- Paired axial CT (left) and PSMA PET (right), [18F]PSMA-1007 tracer
- PET matrix 200×200, 4.1 mm in-plane voxel size
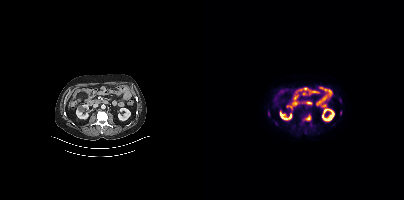
Findings: Coordinates are pixels of the whole 404×200 image, on the PET (right) panel. PSMA-avid tumor lesion bounding box (x1, y1, x2, y2): x1=304 y1=114 x2=311 y2=120. Small PSMA-avid foci (2 to 4 PET voxels across) near (center x, center y): (340, 113) / (268, 115).